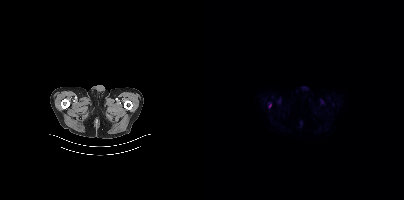
Left: CT. Right: PSMA PET, same axial level, [18F]PSMA-1007 tracer. Slice position z = -1008 mm. Coordinates are pixels of the whole 404×200 image, on the PET (right) panel. Small PSMA-avid focus (2 to 4 PET voxels across) near (center x, center y): (269, 105).